- Paired axial CT (left) and PSMA PET (right), 18F-PSMA tracer
- PET matrix 200×200, 4.1 mm in-plane voxel size
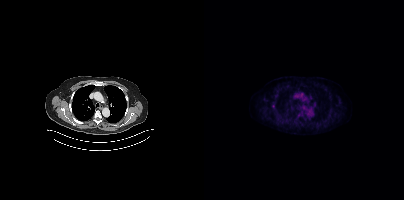
Findings: No tumor lesions annotated on this slice.